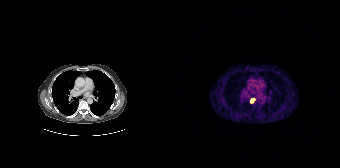
Coordinates are pixels of the whole 340×168 image, on the PET (right) panel. PSMA-avid tumor lesion bounding box (x0,y0,x1,y1): [251,98,254,102].